Left: CT. Right: PSMA PET, same axial level, [68Ga]Ga-PSMA-11 tracer. Acquired on Siemens Biograph mCT Flow 20. Slice position z = -1119 mm. PET matrix 200×200, 4.1 mm in-plane voxel size.
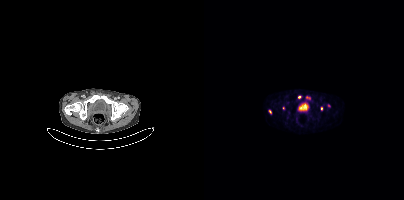
Coordinates are pixels of the whole 404×200 image, on the PET (right) panel. PSMA-avid tumor lesion bounding boxes:
| # | x0 | y0 | x1 | y1 |
|---|---|---|---|---|
| 1 | 306 | 96 | 310 | 99 |
Small PSMA-avid foci (2 to 4 PET voxels across) near (center x, center y): (270, 111); (299, 97); (321, 108); (328, 105); (283, 107).